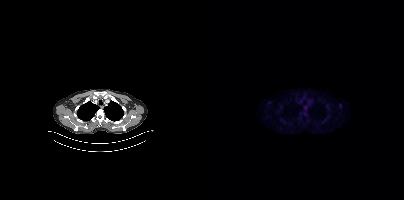
{"modality":"PSMA PET/CT","view":"axial","tracer":"[18F]PSMA-1007","image_size":[404,200],"boxes_on":"pet_panel","coord_format":"x0,y0,x1,y1","psma_avid_lesions":false}